Paired axial CT (left) and PSMA PET (right), 18F-PSMA tracer. Acquired on Siemens Biograph mCT Flow 20. Slice position z = -1158 mm. PET matrix 200×200, 4.1 mm in-plane voxel size.
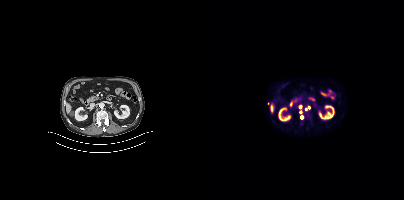
Coordinates are pixels of the whole 404×200 image, on the PET (right) panel. (showing 5 of 6 foci) Small PSMA-avid foci (2 to 4 PET voxels across) near (center x, center y): (302, 117), (300, 112), (300, 106), (308, 107), (305, 109).